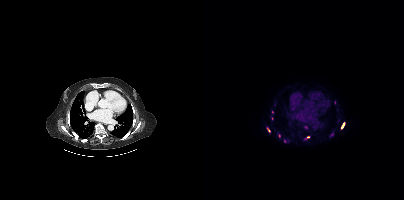
{"modality":"PSMA PET/CT","view":"axial","tracer":"18F","image_size":[404,200],"boxes_on":"pet_panel","coord_format":"x0,y0,x1,y1","partial":true,"lesion_bboxes":[[266,127,270,132],[304,136,309,139],[341,123,344,128]],"small_foci_centers":[[279,135],[272,118],[284,141]]}